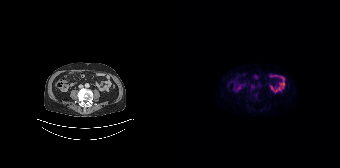
{"modality":"PSMA PET/CT","view":"axial","tracer":"[18F]PSMA-1007","image_size":[340,168],"boxes_on":"pet_panel","coord_format":"x0,y0,x1,y1","psma_avid_lesions":false}